modality: PSMA PET/CT | tracer: 18F-PSMA | view: axial | PET matrix: 200×200
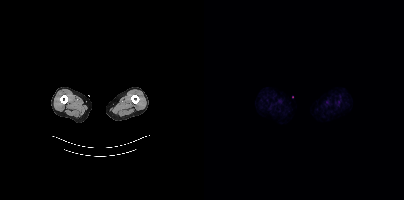
No tumor lesions annotated on this slice.